Face de-identified by blanking a block of the head.
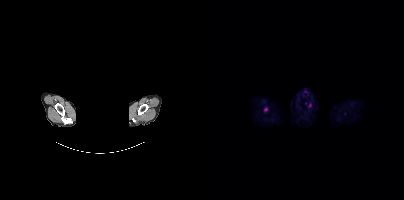
Coordinates are pixels of the whole 404×200 image, on the PET (right) panel. PSMA-avid tumor lesion bounding box (x0,y0,x1,y1): [308,103,311,107]. Small PSMA-avid focus (2 to 4 PET voxels across) near (center x, center y): (265, 109).